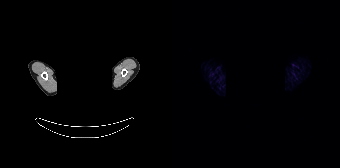
This slice has no annotated PSMA-avid lesion. Left: CT. Right: PSMA PET, same axial level, 68Ga-PSMA tracer. Slice position z = -946 mm. The head region is masked for de-identification.